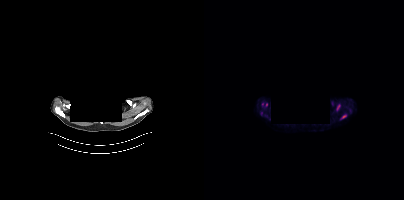
An anonymization step blacked out a rectangle over the head in this scan. Paired axial CT (left) and PSMA PET (right), 18F tracer. PET matrix 200×200, 4.1 mm in-plane voxel size.
Coordinates are pixels of the whole 404×200 image, on the PET (right) panel. PSMA-avid tumor lesion bounding boxes (partial; 1 more focus not listed):
| # | x0 | y0 | x1 | y1 |
|---|---|---|---|---|
| 1 | 341 | 115 | 346 | 118 |
Small PSMA-avid focus (2 to 4 PET voxels across) near (center x, center y): (261, 113).